Technique: Paired axial CT (left) and PSMA PET (right), 68Ga-PSMA tracer. acquired on Siemens Biograph 64-4R TruePoint. PET matrix 168×168, 4.1 mm in-plane voxel size.
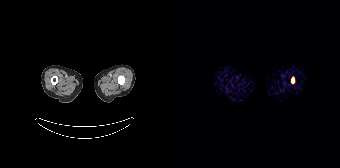
Findings: Coordinates are pixels of the whole 340×168 image, on the PET (right) panel. PSMA-avid tumor lesion bounding box (x1, y1, x2, y2): x1=291 y1=77 x2=293 y2=82.